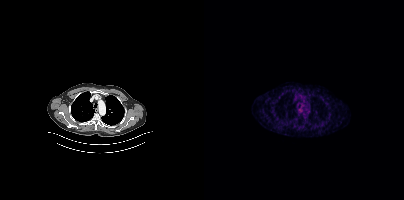
No tumor lesions annotated on this slice.